Technique: Two-panel axial: CT | PSMA PET, 18F tracer. acquired on GE Discovery 690.
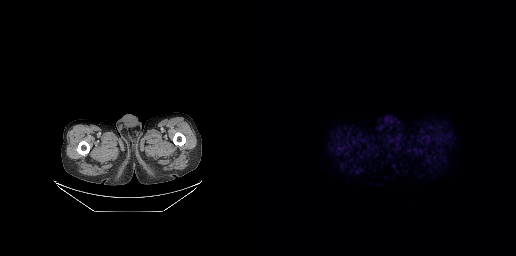
Findings: This slice has no annotated PSMA-avid lesion.